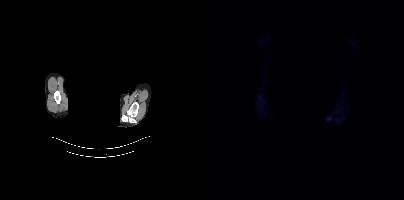
{"image_size":[404,200],"boxes_on":"pet_panel","coord_format":"x0,y0,x1,y1","psma_avid_lesions":false,"de-identification":"facial region redacted","modality":"PSMA PET/CT","view":"axial","tracer":"[18F]PSMA-1007"}